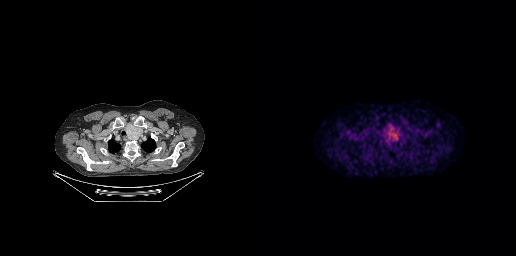
Coordinates are pixels of the whole 516×256 image, on the PET (right) panel. PSMA-avid tumor lesion bounding box (x1, y1, x2, y2): x1=386 y1=124 x2=399 y2=140.